- de-identified by setting a box covering the face to black before release
- Paired axial CT (left) and PSMA PET (right), 18F tracer
- acquired on Siemens Biograph mCT Flow 20
- slice 413 of 462
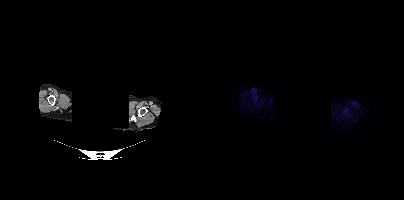
Findings: This slice has no annotated PSMA-avid lesion.